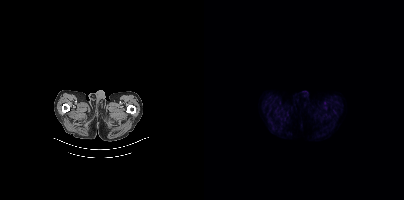
No PSMA-avid tumor lesions on this slice.